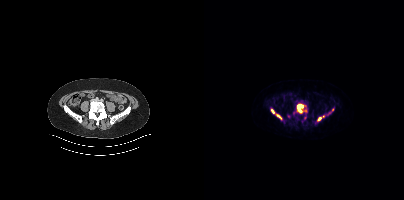
Coordinates are pixels of the whole 404×200 image, on the PET (right) panel. PSMA-avid tumor lesion bounding boxes (x0, y0)-(x1, y1): (297, 104)-(303, 112) | (317, 115)-(324, 121) | (276, 114)-(281, 119) | (271, 109)-(274, 113). Small PSMA-avid focus (2 to 4 PET voxels across) near (center x, center y): (332, 109). Left: CT. Right: PSMA PET, same axial level, 18F tracer. PET matrix 200×200, 4.1 mm in-plane voxel size.